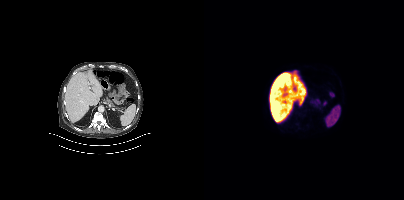
Two-panel axial: CT | PSMA PET, 18F tracer. Slice 228 of 395. This slice has no annotated PSMA-avid lesion.